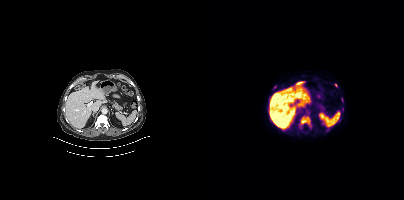
{"image_size":[404,200],"boxes_on":"pet_panel","coord_format":"x0,y0,x1,y1","partial":true,"lesion_bboxes":[[300,116,312,128],[342,107,343,111]],"small_foci_centers":[[335,85],[275,87]],"modality":"PSMA PET/CT","view":"axial","tracer":"[18F]PSMA-1007"}